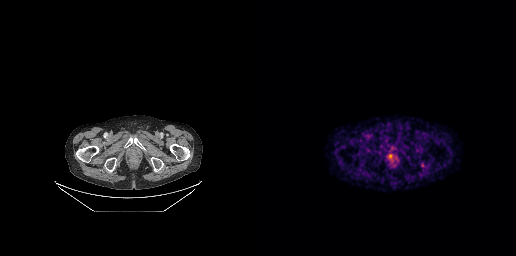
Left: CT. Right: PSMA PET, same axial level, 68Ga-PSMA tracer. Acquired on GE Discovery 690. PET matrix 256×256, 2.7 mm in-plane voxel size. Coordinates are pixels of the whole 516×256 image, on the PET (right) panel. PSMA-avid tumor lesion bounding boxes (x0, y0)-(x1, y1): (388, 154)-(392, 161) / (421, 163)-(424, 167).